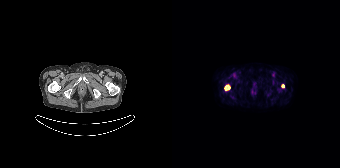
modality: PSMA PET/CT | tracer: 18F-PSMA | view: axial
Coordinates are pixels of the whole 340×168 image, on the PET (right) panel. PSMA-avid tumor lesion bounding boxes (x0, y0)-(x1, y1): (224, 84)-(230, 90); (281, 84)-(284, 88).